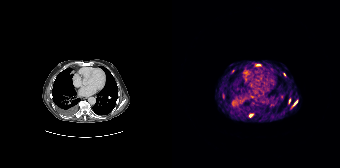
Coordinates are pixels of the whole 340×168 image, on the PET (right) panel. PSMA-avid tumor lesion bounding boxes (x0,y0,x1,y1): [255,64,261,66] [222,93,224,98] [293,101,297,105]. Small PSMA-avid foci (2 to 4 PET voxels across) near (center x, center y): (250, 115) (233, 71) (289, 101) (284, 74).